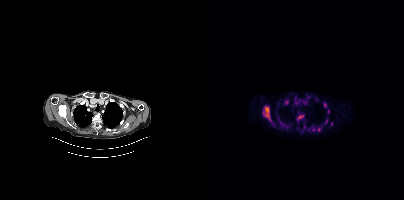
modality: PSMA PET/CT | tracer: 18F-PSMA | view: axial | PET matrix: 200×200
Coordinates are pixels of the whole 404×200 image, on the PET (right) panel. (showing 11 of 13 foci) PSMA-avid tumor lesion bounding boxes (x0, y0)-(x1, y1): (263, 106)-(270, 120) | (284, 100)-(288, 104) | (324, 118)-(328, 124) | (282, 122)-(286, 125) | (298, 116)-(303, 118). Small PSMA-avid foci (2 to 4 PET voxels across) near (center x, center y): (331, 123) | (313, 129) | (325, 105) | (320, 129) | (328, 112) | (304, 126).